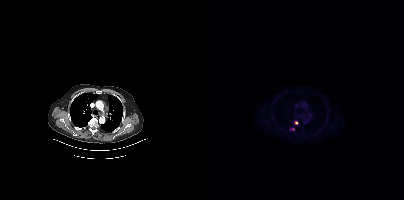
Coordinates are pixels of the whole 404×200 image, on the PET (right) panel. Small PSMA-avid foci (2 to 4 PET voxels across) near (center x, center y): (296, 122); (293, 128).